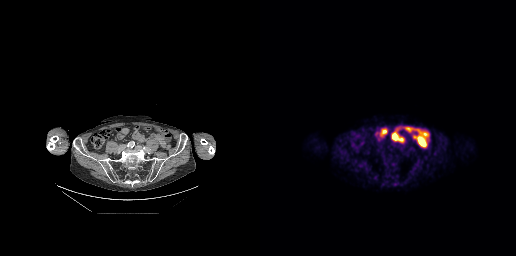
Left: CT. Right: PSMA PET, same axial level, [18F]PSMA-1007 tracer. Acquired on GE Discovery 690. No PSMA-avid tumor lesions on this slice.